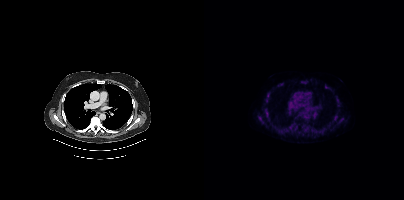
Two-panel axial: CT | PSMA PET, 18F tracer. Acquired on Siemens Biograph mCT Flow 20. Slice 330 of 464. PET matrix 200×200, 4.1 mm in-plane voxel size. Coordinates are pixels of the whole 404×200 image, on the PET (right) panel. (showing 15 of 19 foci) PSMA-avid tumor lesion bounding boxes (x0, y0)-(x1, y1): (264, 109)-(272, 123) / (291, 127)-(295, 132) / (304, 126)-(308, 130) / (258, 117)-(262, 121) / (301, 80)-(305, 83) / (296, 123)-(301, 125) / (336, 112)-(337, 116). Small PSMA-avid foci (2 to 4 PET voxels across) near (center x, center y): (267, 95) / (278, 130) / (326, 86) / (323, 130) / (341, 120) / (282, 83) / (297, 118) / (274, 127).